- Left: CT. Right: PSMA PET, same axial level, 18F tracer
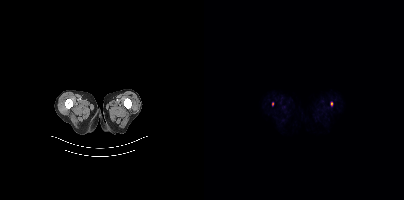
Findings: Coordinates are pixels of the whole 404×200 image, on the PET (right) panel. Small PSMA-avid foci (2 to 4 PET voxels across) near (center x, center y): (272, 103) | (331, 103).